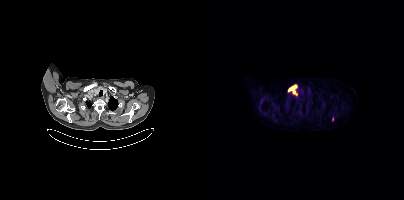
Left: CT. Right: PSMA PET, same axial level, [18F]PSMA-1007 tracer. Coordinates are pixels of the whole 404×200 image, on the PET (right) panel. PSMA-avid tumor lesion bounding box (x0,y0,x1,y1): [288,85,296,93].